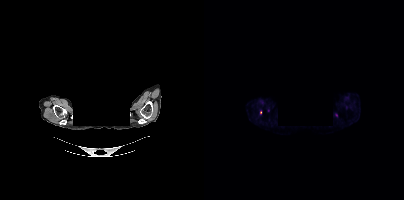
The face region was removed for patient privacy by blanking a rectangle over the head.
Coordinates are pixels of the whole 404×200 image, on the PET (right) panel. (showing 1 of 2 foci) PSMA-avid tumor lesion bounding box (x0,y0,x1,y1): [260,110,262,114].